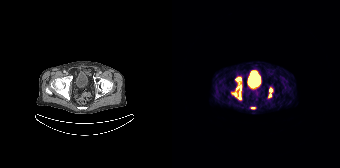
Coordinates are pixels of the whole 340×168 image, on the PET (right) panel. PSMA-avid tumor lesion bounding boxes (x0, y0)-(x1, y1): (235, 77)-(241, 99) | (268, 89)-(272, 97) | (251, 107)-(255, 109) | (232, 93)-(236, 96).